Left: CT. Right: PSMA PET, same axial level, 18F-PSMA tracer. De-identified by setting a box covering the face to black before release.
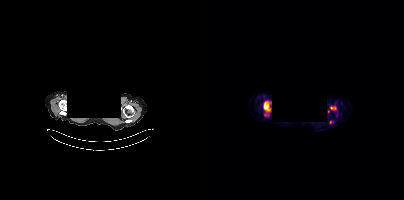
Coordinates are pixels of the whole 404×200 image, on the PET (right) panel. PSMA-avid tumor lesion bounding boxes (partial; 2 more foci not listed):
| # | x0 | y0 | x1 | y1 |
|---|---|---|---|---|
| 1 | 263 | 101 | 270 | 111 |
| 2 | 330 | 106 | 336 | 110 |
Small PSMA-avid focus (2 to 4 PET voxels across) near (center x, center y): (330, 122).